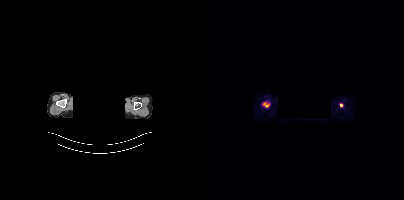
Technique: Left: CT. Right: PSMA PET, same axial level, [18F]PSMA-1007 tracer. acquired on Siemens Biograph mCT Flow 20.
Note: A rectangular block over the head has been blanked out for de-identification.
Findings: Coordinates are pixels of the whole 404×200 image, on the PET (right) panel. PSMA-avid tumor lesion bounding boxes (x0,y0,x1,y1): [263,102,270,107] [339,103,343,107].